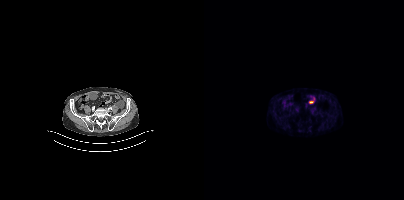
Two-panel axial: CT | PSMA PET, 18F-PSMA tracer. Acquired on Siemens Biograph mCT Flow 20. PET matrix 200×200, 4.1 mm in-plane voxel size. No PSMA-avid tumor lesions on this slice.